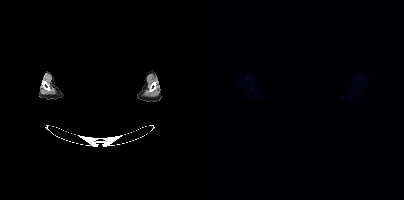
No tumor lesions annotated on this slice. Facial anatomy redacted by setting a rectangular region of the head to black. Paired axial CT (left) and PSMA PET (right), 18F tracer.